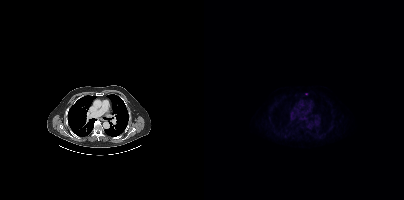
Two-panel axial: CT | PSMA PET, 18F-PSMA tracer. Coordinates are pixels of the whole 404×200 image, on the PET (right) panel. Small PSMA-avid focus (2 to 4 PET voxels across) near (center x, center y): (306, 93).